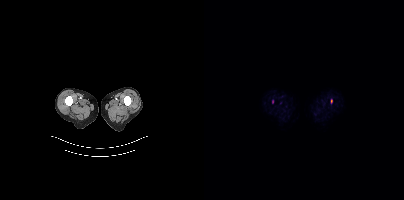
Coordinates are pixels of the whole 404×200 image, on the PET (right) panel. PSMA-avid tumor lesion bounding box (x1, y1, x2, y2): x1=331 y1=99 x2=332 y2=103. Small PSMA-avid focus (2 to 4 PET voxels across) near (center x, center y): (272, 102).